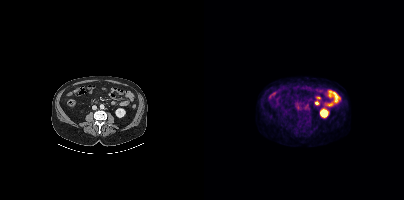
Findings: No tumor lesions annotated on this slice.
- Left: CT. Right: PSMA PET, same axial level, 18F tracer
- slice 199 of 415
- PET matrix 200×200, 4.1 mm in-plane voxel size